Two-panel axial: CT | PSMA PET, 18F-PSMA tracer. Acquired on Siemens Biograph mCT Flow 20. Slice 125 of 466.
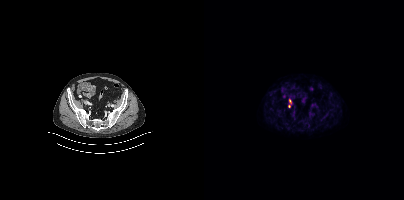
Coordinates are pixels of the whole 404×200 image, on the PET (right) panel. Small PSMA-avid foci (2 to 4 PET voxels across) near (center x, center y): (289, 106); (289, 101).